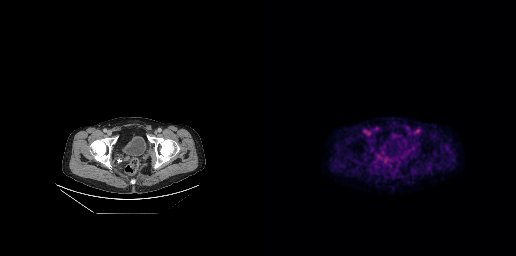
Paired axial CT (left) and PSMA PET (right), [18F]PSMA-1007 tracer. PET matrix 256×256, 2.7 mm in-plane voxel size. Negative for PSMA-avid disease on this slice.